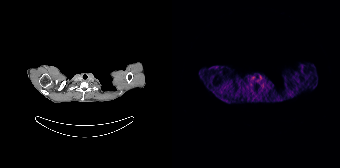
Technique: Left: CT. Right: PSMA PET, same axial level, [68Ga]Ga-PSMA-11 tracer. slice 136 of 165.
Findings: No tumor lesions annotated on this slice.